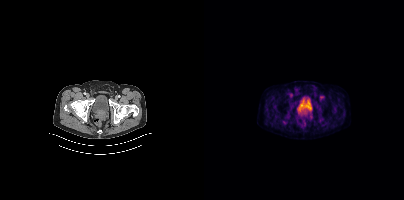
- Paired axial CT (left) and PSMA PET (right), [18F]PSMA-1007 tracer
- slice 59 of 433
Findings: Coordinates are pixels of the whole 404×200 image, on the PET (right) panel. Small PSMA-avid focus (2 to 4 PET voxels across) near (center x, center y): (305, 113).